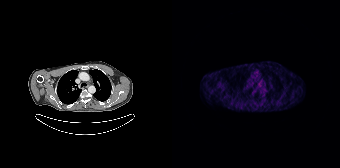
Paired axial CT (left) and PSMA PET (right), 68Ga tracer. Slice position z = -270 mm. This slice has no annotated PSMA-avid lesion.